- Paired axial CT (left) and PSMA PET (right), 18F tracer
- slice position z = 194 mm
- PET matrix 200×200, 4.1 mm in-plane voxel size
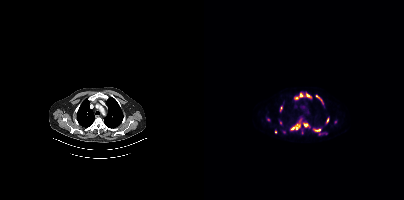
Findings: Coordinates are pixels of the whole 404×200 image, on the PET (right) panel. (showing 8 of 10 foci) PSMA-avid tumor lesion bounding boxes (x0,y0,x1,y1): [291,124,300,130], [303,123,308,127], [313,129,320,131], [316,95,322,101], [326,118,328,122]. Small PSMA-avid foci (2 to 4 PET voxels across) near (center x, center y): (301, 95), (308, 95), (275, 131).